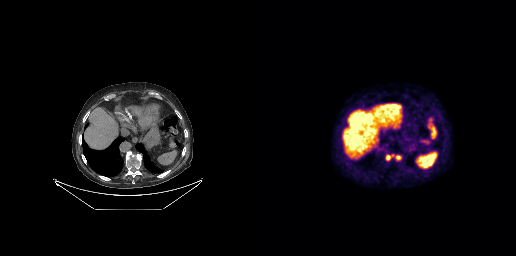
Technique: Two-panel axial: CT | PSMA PET, 18F tracer. acquired on GE Discovery 690.
Findings: Coordinates are pixels of the whole 516×256 image, on the PET (right) panel. PSMA-avid tumor lesion bounding boxes (x0, y0)-(x1, y1): (386, 155)-(393, 160); (396, 155)-(400, 159).